Paired axial CT (left) and PSMA PET (right), 18F tracer. Acquired on Siemens Biograph mCT Flow 20. Slice position z = -330 mm.
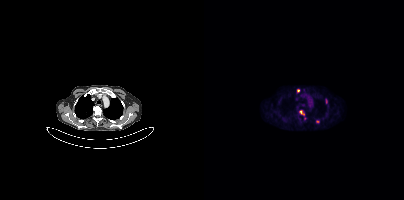
Coordinates are pixels of the whole 404×200 image, on the PET (right) panel. PSMA-avid tumor lesion bounding boxes (partial; 1 more focus not listed):
| # | x0 | y0 | x1 | y1 |
|---|---|---|---|---|
| 1 | 299 | 111 | 304 | 115 |
| 2 | 326 | 99 | 327 | 103 |
Small PSMA-avid foci (2 to 4 PET voxels across) near (center x, center y): (317, 121); (298, 90).